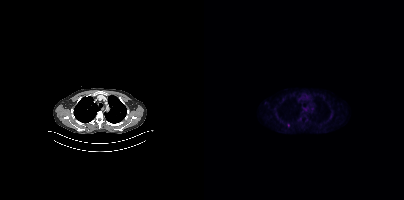
Coordinates are pixels of the whole 404×200 image, on the PET (right) panel. PSMA-avid tumor lesion bounding boxes:
| # | x0 | y0 | x1 | y1 |
|---|---|---|---|---|
| 1 | 287 | 123 | 289 | 127 |
Two-panel axial: CT | PSMA PET, [18F]PSMA-1007 tracer. Slice 289 of 377. PET matrix 200×200, 4.1 mm in-plane voxel size.